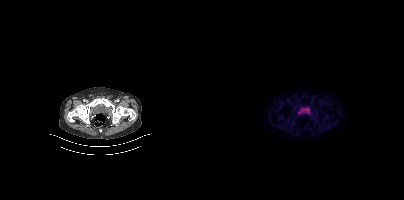
Findings: This slice has no annotated PSMA-avid lesion.
- Two-panel axial: CT | PSMA PET, 18F-PSMA tracer
- slice 52 of 354
- PET matrix 200×200, 4.1 mm in-plane voxel size